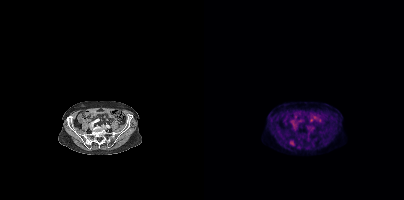
- Left: CT. Right: PSMA PET, same axial level, 18F tracer
Findings: Coordinates are pixels of the whole 404×200 image, on the PET (right) panel. PSMA-avid tumor lesion bounding box (x0, y0)-(x1, y1): (290, 142)-(294, 145). Small PSMA-avid focus (2 to 4 PET voxels across) near (center x, center y): (331, 117).